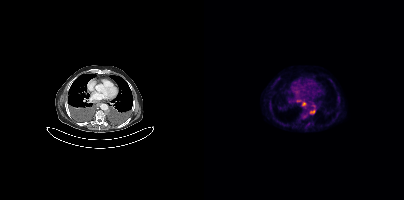
Coordinates are pixels of the whole 404×200 image, on the PET (right) panel. (showing 1 of 2 foci) Small PSMA-avid focus (2 to 4 PET voxels across) near (center x, center y): (304, 104).
modality: PSMA PET/CT | tracer: [18F]PSMA-1007 | view: axial | PET matrix: 200×200